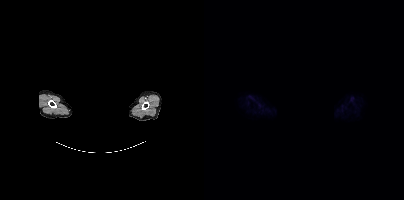
Technique: Two-panel axial: CT | PSMA PET, 18F-PSMA tracer. acquired on Siemens Biograph mCT Flow 20. slice 382 of 417. PET matrix 200×200, 4.1 mm in-plane voxel size.
Note: De-identified by setting a box covering the face to black before release.
Findings: This slice has no annotated PSMA-avid lesion.